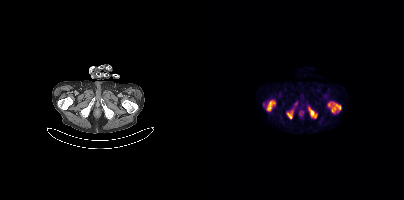
Left: CT. Right: PSMA PET, same axial level, 18F-PSMA tracer. PET matrix 200×200, 4.1 mm in-plane voxel size. Coordinates are pixels of the whole 404×200 image, on the PET (right) panel. PSMA-avid tumor lesion bounding boxes (x0, y0)-(x1, y1): (328, 102)-(341, 113) | (267, 100)-(275, 110) | (309, 107)-(317, 118) | (287, 110)-(292, 118).